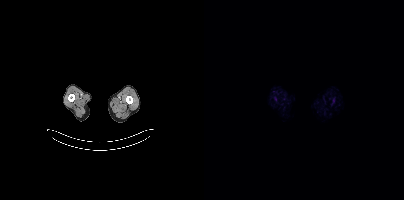
{"modality":"PSMA PET/CT","view":"axial","tracer":"18F","image_size":[404,200],"boxes_on":"pet_panel","coord_format":"x0,y0,x1,y1","psma_avid_lesions":false}